modality: PSMA PET/CT | tracer: 18F-PSMA | view: axial
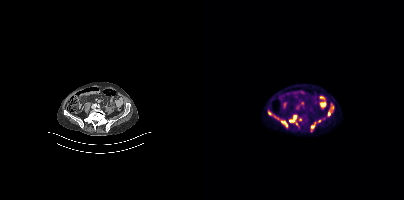
Coordinates are pixels of the whole 404×200 image, on the PET (right) panel. PSMA-avid tumor lesion bounding box (x0, y0)-(x1, y1): (274, 116)-(278, 119). Small PSMA-avid focus (2 to 4 PET voxels across) near (center x, center y): (269, 112).